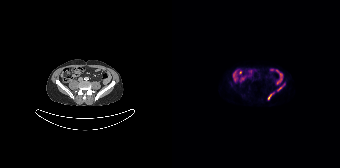
Coordinates are pixels of the whole 340×168 image, on the PET (right) panel. PSMA-avid tumor lesion bounding boxes (x0, y0)-(x1, y1): (277, 83)-(285, 90); (268, 93)-(273, 99). Paired axial CT (left) and PSMA PET (right), 18F tracer.